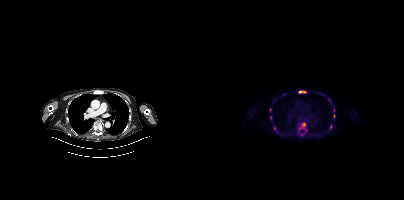
Paired axial CT (left) and PSMA PET (right), 18F tracer. Slice position z = -978 mm. PET matrix 200×200, 4.1 mm in-plane voxel size. Coordinates are pixels of the whole 404×200 image, on the PET (right) panel. (showing 10 of 13 foci) PSMA-avid tumor lesion bounding boxes (x0, y0)-(x1, y1): (299, 122)-(305, 129) / (298, 91)-(306, 93) / (330, 125)-(331, 129). Small PSMA-avid foci (2 to 4 PET voxels across) near (center x, center y): (270, 109) / (334, 116) / (270, 117) / (274, 127) / (283, 94) / (329, 100) / (333, 110).